Technique: Left: CT. Right: PSMA PET, same axial level, 18F tracer. PET matrix 200×200, 4.1 mm in-plane voxel size.
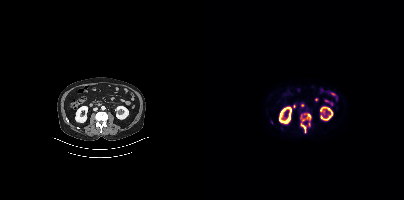
Findings: Coordinates are pixels of the whole 404×200 image, on the PET (right) panel. (showing 3 of 4 foci) PSMA-avid tumor lesion bounding boxes (x0, y0)-(x1, y1): (301, 123)-(305, 132); (307, 114)-(310, 119). Small PSMA-avid focus (2 to 4 PET voxels across) near (center x, center y): (303, 119).